- Left: CT. Right: PSMA PET, same axial level, 18F-PSMA tracer
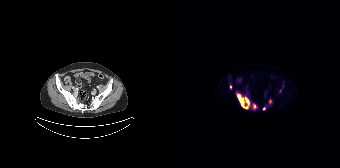
Findings: Coordinates are pixels of the whole 340×168 image, on the PET (right) panel. PSMA-avid tumor lesion bounding boxes (x0,y0,x1,y1): [237,93,249,108] [253,104,255,108]. Small PSMA-avid foci (2 to 4 PET voxels across) near (center x, center y): (264, 108) (270, 101) (230, 86).